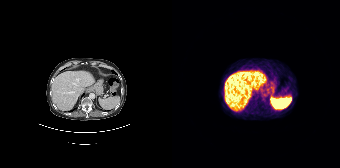
{"modality":"PSMA PET/CT","view":"axial","tracer":"68Ga","image_size":[340,168],"boxes_on":"pet_panel","coord_format":"x0,y0,x1,y1","psma_avid_lesions":false}